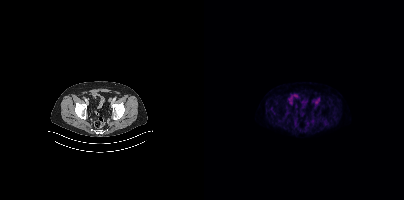
Findings: Coordinates are pixels of the whole 404×200 image, on the PET (right) panel. PSMA-avid tumor lesion bounding box (x1, y1, x2, y2): x1=288 y1=97 x2=292 y2=101.
Technique: Paired axial CT (left) and PSMA PET (right), 18F tracer. acquired on Siemens Biograph mCT Flow 20. slice 86 of 409. PET matrix 200×200, 4.1 mm in-plane voxel size.